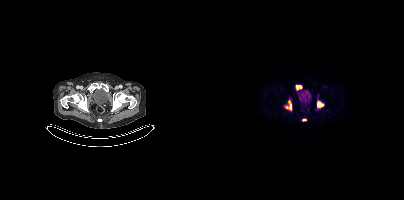
modality: PSMA PET/CT | tracer: 18F-PSMA | view: axial
Coordinates are pixels of the whole 404×200 image, on the PET (right) panel. PSMA-avid tumor lesion bounding boxes (x0, y0)-(x1, y1): (286, 100)-(291, 110); (317, 101)-(323, 107); (296, 85)-(302, 89). Small PSMA-avid focus (2 to 4 PET voxels across) near (center x, center y): (304, 119).